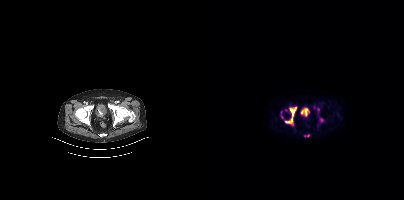
{"modality":"PSMA PET/CT","view":"axial","tracer":"18F-PSMA","image_size":[404,200],"boxes_on":"pet_panel","coord_format":"x0,y0,x1,y1","lesion_bboxes":[[285,108,295,124]],"small_foci_centers":[[306,114],[321,120]]}